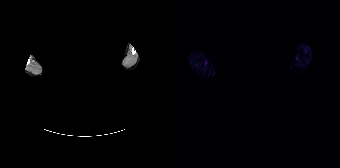
{"modality":"PSMA PET/CT","view":"axial","tracer":"68Ga","image_size":[340,168],"boxes_on":"pet_panel","coord_format":"x0,y0,x1,y1","de-identification":"face masked with black rectangle","psma_avid_lesions":false}